- Two-panel axial: CT | PSMA PET, 18F tracer
- acquired on Siemens Biograph mCT Flow 20
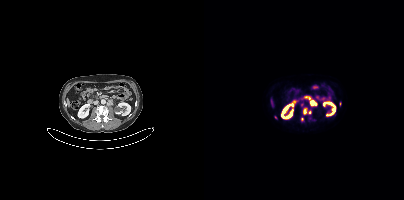
Findings: Coordinates are pixels of the whole 404×200 image, on the PET (right) panel. (showing 5 of 6 foci) PSMA-avid tumor lesion bounding boxes (x0, y0)-(x1, y1): (310, 101)-(316, 105); (304, 109)-(306, 113). Small PSMA-avid foci (2 to 4 PET voxels across) near (center x, center y): (302, 119); (309, 112); (275, 117).